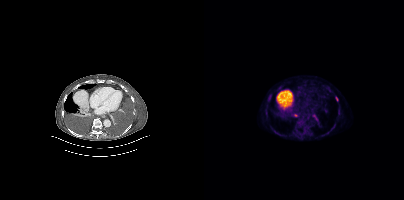
Findings: Coordinates are pixels of the whole 404×200 image, on the PET (right) panel. PSMA-avid tumor lesion bounding boxes (x1, y1, x2, y2): x1=312 y1=114 x2=318 y2=121 | x1=336 y1=97 x2=338 y2=101. Small PSMA-avid foci (2 to 4 PET voxels across) near (center x, center y): (295, 115) | (309, 134).
- Left: CT. Right: PSMA PET, same axial level, [18F]PSMA-1007 tracer
- acquired on Siemens Biograph mCT Flow 20
- slice 215 of 344
- PET matrix 200×200, 4.1 mm in-plane voxel size